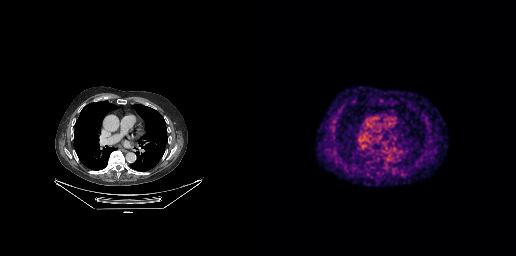
Paired axial CT (left) and PSMA PET (right), [18F]PSMA-1007 tracer. Slice 190 of 263. PET matrix 256×256, 2.7 mm in-plane voxel size. Coordinates are pixels of the whole 516×256 image, on the PET (right) panel. (showing 1 of 2 foci) Small PSMA-avid focus (2 to 4 PET voxels across) near (center x, center y): (334, 121).